modality: PSMA PET/CT | tracer: 68Ga | view: axial
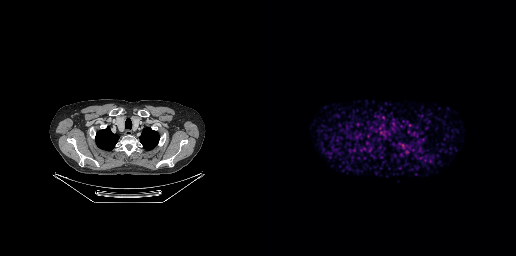
This slice has no annotated PSMA-avid lesion.